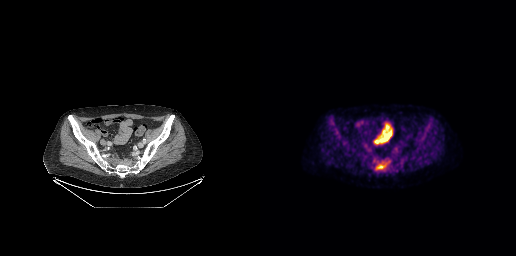
Two-panel axial: CT | PSMA PET, 18F-PSMA tracer. PET matrix 256×256, 2.7 mm in-plane voxel size.
Coordinates are pixels of the whole 516×256 image, on the PET (right) panel. PSMA-avid tumor lesion bounding boxes:
| # | x0 | y0 | x1 | y1 |
|---|---|---|---|---|
| 1 | 378 | 165 | 383 | 168 |